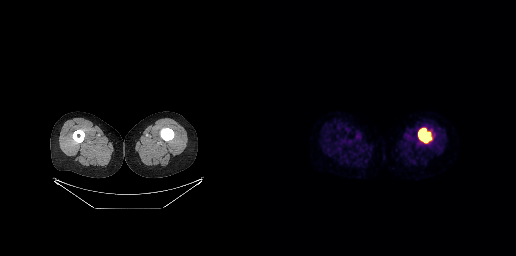
Coordinates are pixels of the whole 516×256 image, on the PET (right) panel. PSMA-avid tumor lesion bounding boxes:
| # | x0 | y0 | x1 | y1 |
|---|---|---|---|---|
| 1 | 418 | 128 | 431 | 142 |
Left: CT. Right: PSMA PET, same axial level, 18F tracer. PET matrix 256×256, 2.7 mm in-plane voxel size.